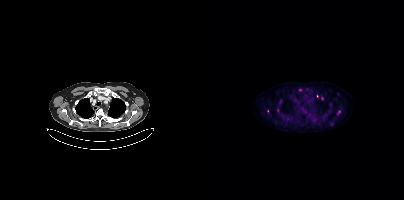
Coordinates are pixels of the whole 404×200 image, on the PET (right) panel. (showing 2 of 5 foci) Small PSMA-avid foci (2 to 4 PET voxels across) near (center x, center y): (317, 96); (299, 89).